Two-panel axial: CT | PSMA PET, 18F tracer. Slice position z = -827 mm. PET matrix 200×200, 4.1 mm in-plane voxel size.
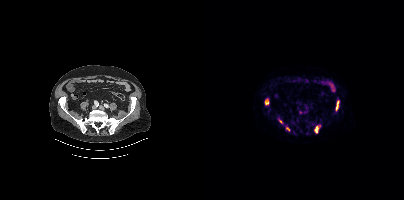
Coordinates are pixels of the whole 404×200 image, on the PET (right) panel. PSMA-avid tumor lesion bounding boxes (x0, y0)-(x1, y1): (314, 125)-(320, 133) / (335, 100)-(339, 110) / (265, 99)-(268, 104). Small PSMA-avid foci (2 to 4 PET voxels across) near (center x, center y): (287, 128) / (280, 121).